modality: PSMA PET/CT | tracer: [18F]PSMA-1007 | view: axial
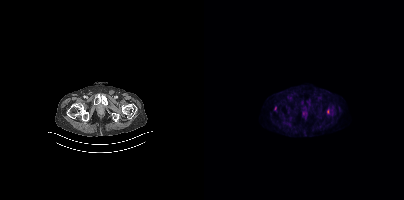
Only PSMA-avid lesion pieces thinner than 2 PET voxels on this slice (not listed).